Two-panel axial: CT | PSMA PET, 18F tracer. PET matrix 200×200, 4.1 mm in-plane voxel size. An anonymization step blacked out a rectangle over the head in this scan.
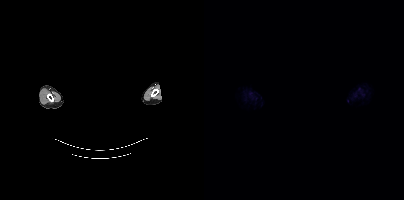
Negative for PSMA-avid disease on this slice.